Two-panel axial: CT | PSMA PET, [18F]PSMA-1007 tracer. Slice position z = -344 mm. PET matrix 200×200, 4.1 mm in-plane voxel size.
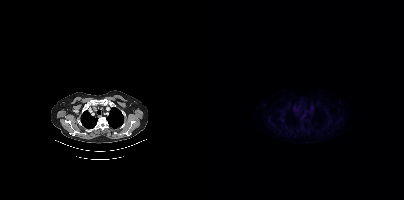
This slice has no annotated PSMA-avid lesion.